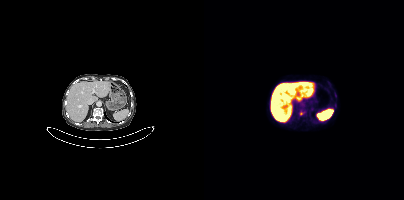
Findings: Coordinates are pixels of the whole 404×200 image, on the PET (right) panel. PSMA-avid tumor lesion bounding box (x0, y0)-(x1, y1): (300, 111)-(303, 115).
- Left: CT. Right: PSMA PET, same axial level, 18F-PSMA tracer
- PET matrix 200×200, 4.1 mm in-plane voxel size